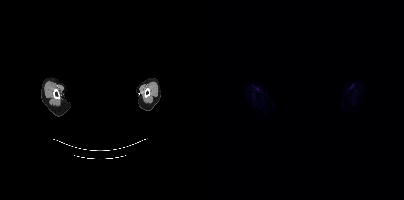
Findings: No PSMA-avid tumor lesions on this slice.
- the face region was removed for patient privacy by blanking a rectangle over the head
- Two-panel axial: CT | PSMA PET, 18F tracer
- acquired on Siemens Biograph mCT Flow 20
- PET matrix 200×200, 4.1 mm in-plane voxel size